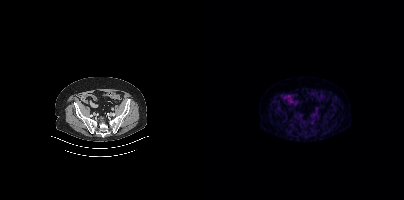
Technique: Paired axial CT (left) and PSMA PET (right), 68Ga tracer. acquired on Siemens Biograph mCT Flow 20. slice position z = -1596 mm.
Findings: No PSMA-avid tumor lesions on this slice.